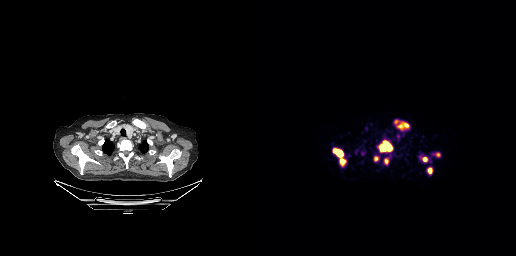
- Paired axial CT (left) and PSMA PET (right), 68Ga tracer
- acquired on GE Discovery 690
- slice position z = -305 mm
Findings: Coordinates are pixels of the whole 516×256 image, on the PET (right) panel. PSMA-avid tumor lesion bounding boxes (x0, y0)-(x1, y1): (380, 141)-(392, 151); (333, 149)-(345, 164); (398, 122)-(409, 129); (384, 158)-(388, 164); (427, 168)-(432, 173). Small PSMA-avid foci (2 to 4 PET voxels across) near (center x, center y): (424, 159); (375, 158).